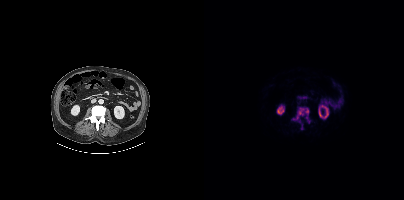
Coordinates are pixels of the whole 404×200 image, on the PET (right) panel. PSMA-avid tumor lesion bounding boxes (x0,y0,x1,y1): [292,107,310,123], [301,124,302,129]. Left: CT. Right: PSMA PET, same axial level, [18F]PSMA-1007 tracer. Acquired on Siemens Biograph mCT Flow 20. Slice 171 of 423.